Paired axial CT (left) and PSMA PET (right), 18F-PSMA tracer. PET matrix 200×200, 4.1 mm in-plane voxel size.
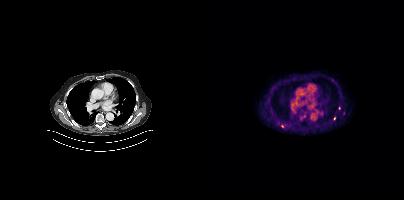
Coordinates are pixels of the whole 404×200 image, on the PET (right) panel. (showing 4 of 5 foci) Small PSMA-avid foci (2 to 4 PET voxels across) near (center x, center y): (334, 117) | (282, 126) | (304, 116) | (301, 118).